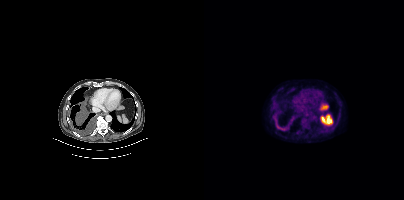
{"modality":"PSMA PET/CT","view":"axial","tracer":"18F-PSMA","image_size":[404,200],"boxes_on":"pet_panel","coord_format":"x0,y0,x1,y1","lesion_bboxes":[[276,122,287,130],[273,116,277,120],[290,116,294,122]]}